Technique: Paired axial CT (left) and PSMA PET (right), 68Ga-PSMA tracer. acquired on Siemens Biograph mCT Flow 20. slice 68 of 407. PET matrix 200×200, 4.1 mm in-plane voxel size.
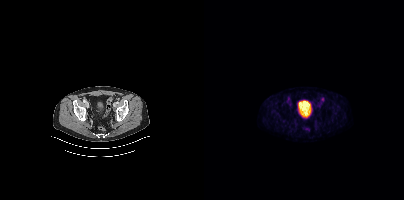
Findings: Coordinates are pixels of the whole 404×200 image, on the PET (right) panel. Small PSMA-avid focus (2 to 4 PET voxels across) near (center x, center y): (322, 98).